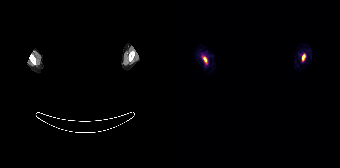
Coordinates are pixels of the whole 340×168 image, on the PET (right) panel. PSMA-avid tumor lesion bounding boxes (x0, y0)-(x1, y1): (202, 56)-(207, 64) / (302, 53)-(305, 61).
The face region was removed for patient privacy by blanking a rectangle over the head.